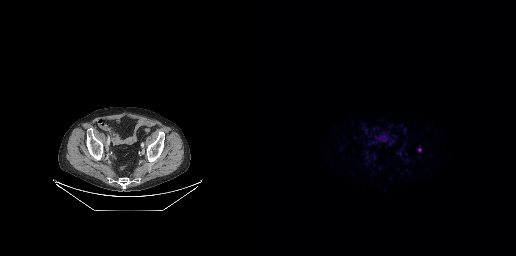
Technique: Left: CT. Right: PSMA PET, same axial level, 68Ga-PSMA tracer. slice 74 of 263.
Findings: Coordinates are pixels of the whole 516×256 image, on the PET (right) panel. Small PSMA-avid focus (2 to 4 PET voxels across) near (center x, center y): (419, 149).